Left: CT. Right: PSMA PET, same axial level, 18F-PSMA tracer. Acquired on Siemens Biograph mCT Flow 20. Slice 26 of 427.
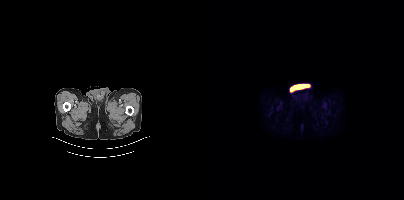
No tumor lesions annotated on this slice.